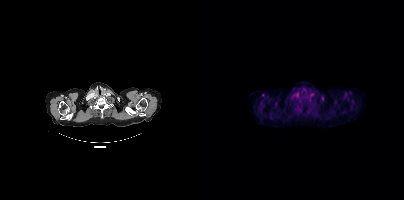
Two-panel axial: CT | PSMA PET, 18F tracer. Negative for PSMA-avid disease on this slice.